- Paired axial CT (left) and PSMA PET (right), 18F-PSMA tracer
- slice position z = -1088 mm
- PET matrix 200×200, 4.1 mm in-plane voxel size
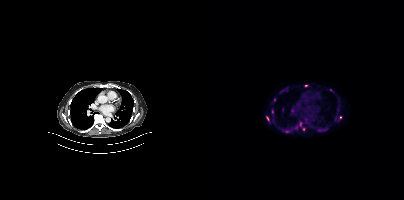
Findings: Coordinates are pixels of the whole 404×200 image, on the PET (right) panel. (showing 8 of 11 foci) PSMA-avid tumor lesion bounding box (x1, y1, x2, y2): x1=323 y1=128 x2=327 y2=130. Small PSMA-avid foci (2 to 4 PET voxels across) near (center x, center y): (286, 131) / (268, 118) / (306, 85) / (274, 100) / (335, 119) / (300, 124) / (330, 89).